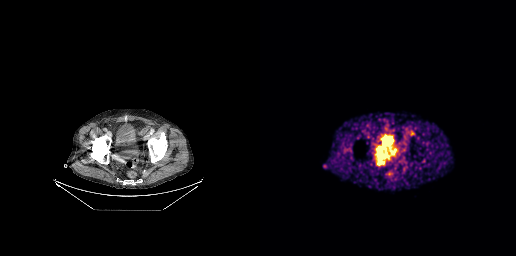
Coordinates are pixels of the whole 516×256 image, on the PET (right) panel. PSMA-avid tumor lesion bounding box (x1, y1, x2, y2): x1=374 y1=145 x2=389 y2=166.